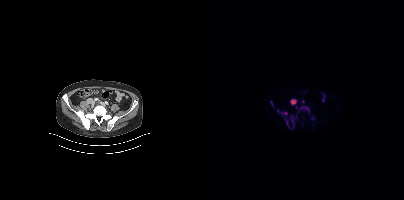
Paired axial CT (left) and PSMA PET (right), 18F tracer. Coordinates are pixels of the whole 404×200 image, on the PET (right) panel. PSMA-avid tumor lesion bounding boxes (x0,y0,x1,y1): [290,115,297,129]; [299,106,308,112]; [290,99,296,104]; [285,118,288,125]; [310,115,315,119]; [281,111,287,114]; [276,109,280,112]. Small PSMA-avid foci (2 to 4 PET voxels across) near (center x, center y): (271, 102); (302, 124).